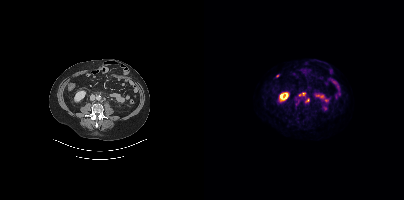
Technique: Paired axial CT (left) and PSMA PET (right), [18F]PSMA-1007 tracer. acquired on Siemens Biograph mCT Flow 20. PET matrix 200×200, 4.1 mm in-plane voxel size.
Findings: Coordinates are pixels of the whole 404×200 image, on the PET (right) panel. PSMA-avid tumor lesion bounding boxes (x0, y0)-(x1, y1): (299, 92)-(305, 96) | (296, 100)-(299, 104) | (305, 99)-(309, 102).